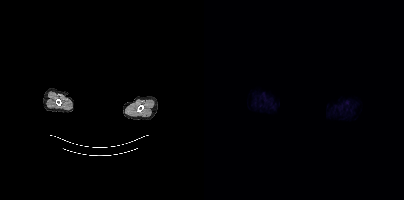
Findings: No PSMA-avid tumor lesions on this slice.
- the head region is masked for de-identification
- Left: CT. Right: PSMA PET, same axial level, 18F-PSMA tracer
- slice position z = -358 mm